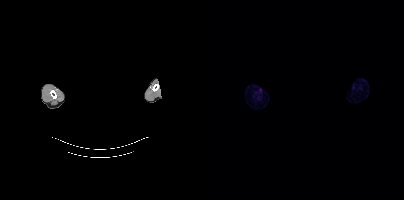
Technique: Left: CT. Right: PSMA PET, same axial level, 18F-PSMA tracer. PET matrix 200×200, 4.1 mm in-plane voxel size.
Note: A rectangle over the head was blacked out to remove identifiable facial features.
Findings: This slice has no annotated PSMA-avid lesion.